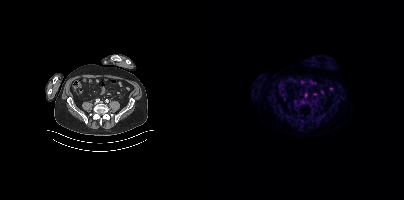
{"image_size":[404,200],"boxes_on":"pet_panel","coord_format":"x0,y0,x1,y1","psma_avid_lesions":false,"modality":"PSMA PET/CT","view":"axial","tracer":"[68Ga]Ga-PSMA-11"}